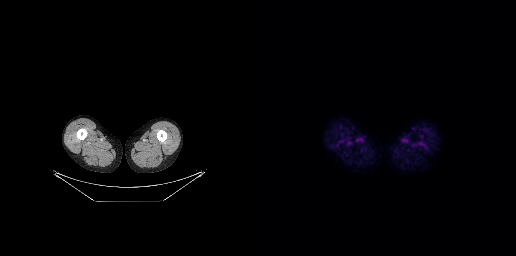
Findings: No PSMA-avid tumor lesions on this slice.
- Paired axial CT (left) and PSMA PET (right), [18F]PSMA-1007 tracer